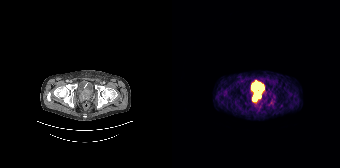
{"modality":"PSMA PET/CT","view":"axial","tracer":"68Ga-PSMA","image_size":[340,168],"boxes_on":"pet_panel","coord_format":"x0,y0,x1,y1","lesion_bboxes":[[252,90,261,101]]}